Left: CT. Right: PSMA PET, same axial level, 68Ga-PSMA tracer.
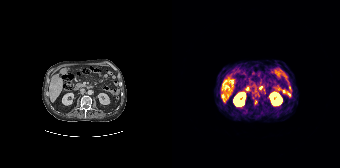
Coordinates are pixels of the whole 340×168 image, on the PET (right) panel. PSMA-avid tumor lesion bounding boxes (x1, y1, x2, y2): x1=222 y1=81 x2=227 y2=87 / x1=221 y1=94 x2=224 y2=98. Small PSMA-avid focus (2 to 4 PET voxels across) near (center x, center y): (255, 102).